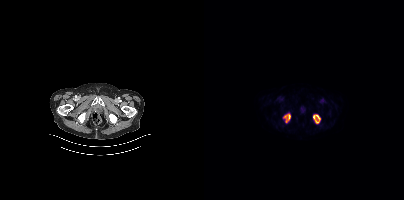
Coordinates are pixels of the whole 404×200 image, on the PET (right) panel. PSMA-avid tumor lesion bounding boxes (x0,y0,x1,y1): [313,115,320,123], [284,114,290,122].